Two-panel axial: CT | PSMA PET, 18F tracer. Slice position z = -46 mm.
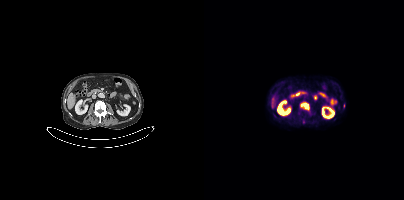
Coordinates are pixels of the whole 404×200 image, on the PET (right) panel. PSMA-avid tumor lesion bounding boxes:
| # | x0 | y0 | x1 | y1 |
|---|---|---|---|---|
| 1 | 300 | 102 | 309 | 110 |